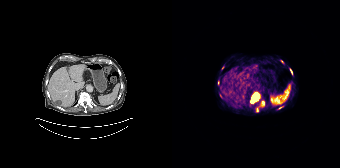
{"modality":"PSMA PET/CT","view":"axial","tracer":"68Ga-PSMA","image_size":[340,168],"boxes_on":"pet_panel","coord_format":"x0,y0,x1,y1","lesion_bboxes":[[251,93,259,102],[261,101,264,105],[290,69,292,73]],"small_foci_centers":[[257,110]]}